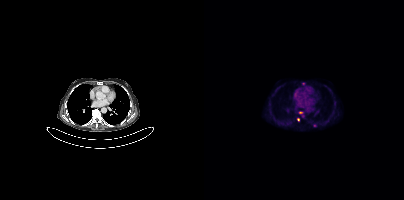
{"modality":"PSMA PET/CT","view":"axial","tracer":"18F","image_size":[404,200],"boxes_on":"pet_panel","coord_format":"x0,y0,x1,y1","partial":true,"lesion_bboxes":[],"small_foci_centers":[[314,125],[298,119],[303,83]]}